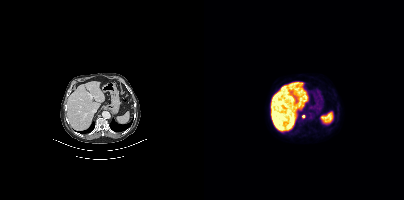
Two-panel axial: CT | PSMA PET, 18F tracer. Acquired on Siemens Biograph mCT Flow 20.
Coordinates are pixels of the whole 404×200 image, on the PET (right) panel. PSMA-avid tumor lesion bounding boxes:
| # | x0 | y0 | x1 | y1 |
|---|---|---|---|---|
| 1 | 301 | 114 | 305 | 118 |